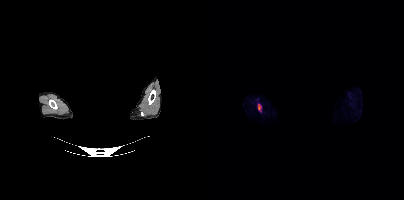
Coordinates are pixels of the whole 404×200 image, on the PET (right) panel. PSMA-avid tumor lesion bounding box (x0, y0)-(x1, y1): (257, 103)-(261, 112).
deidentification: head region blanked (face removed) | modality: PSMA PET/CT | tracer: 18F-PSMA | view: axial | PET matrix: 200×200